- Left: CT. Right: PSMA PET, same axial level, 18F tracer
- slice position z = -1029 mm
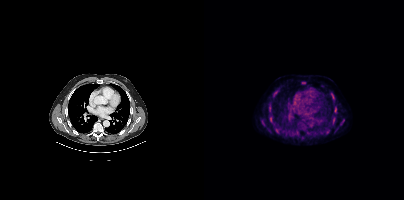
Findings: Coordinates are pixels of the whole 404×200 image, on the PET (right) panel. PSMA-avid tumor lesion bounding boxes (x1, y1, x2, y2): x1=331 y1=93 x2=334 y2=98; x1=340 y1=119 x2=344 y2=125; x1=273 y1=91 x2=277 y2=95; x1=333 y1=118 x2=334 y2=123. Small PSMA-avid foci (2 to 4 PET voxels across) near (center x, center y): (303, 82); (335, 111).